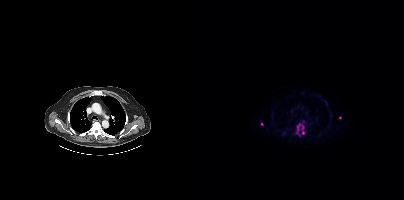
modality: PSMA PET/CT | tracer: 18F | view: axial | PET matrix: 200×200
Coordinates are pixels of the whole 404×200 image, on the PET (right) panel. (showing 5 of 6 foci) PSMA-avid tumor lesion bounding boxes (x0, y0)-(x1, y1): (301, 126)-(304, 134) | (297, 124)-(300, 130). Small PSMA-avid foci (2 to 4 PET voxels across) near (center x, center y): (303, 121) | (340, 117) | (261, 124).